- Left: CT. Right: PSMA PET, same axial level, 18F tracer
- PET matrix 200×200, 4.1 mm in-plane voxel size
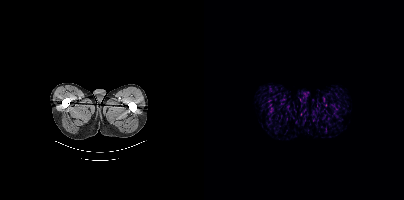
Findings: This slice has no annotated PSMA-avid lesion.